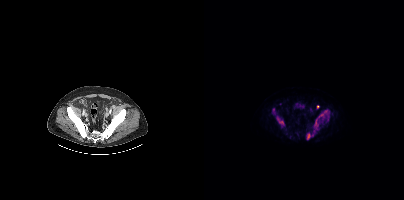
{"modality":"PSMA PET/CT","view":"axial","tracer":"18F","image_size":[404,200],"boxes_on":"pet_panel","coord_format":"x0,y0,x1,y1","partial":true,"lesion_bboxes":[[315,110,329,127],[307,133,310,139],[279,121,283,123]],"small_foci_centers":[[317,106]]}